modality: PSMA PET/CT | tracer: 18F | view: axial | PET matrix: 200×200
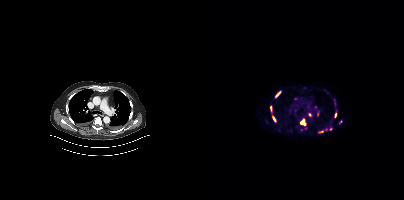
Coordinates are pixels of the whole 404×200 image, on the PET (right) panel. (showing 10 of 14 foci) PSMA-avid tumor lesion bounding boxes (x0,y0,x1,y1): [300,118,306,126], [275,91,280,97], [333,98,336,106], [272,116,276,121], [334,112,336,117], [318,130,323,132], [270,106,271,111]. Small PSMA-avid foci (2 to 4 PET voxels across) near (center x, center y): (310, 114), (340, 122), (330, 129).